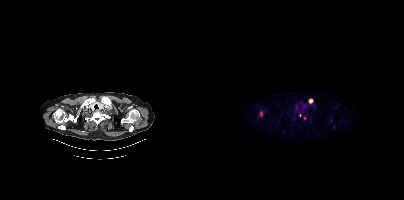
{"image_size":[404,200],"boxes_on":"pet_panel","coord_format":"x0,y0,x1,y1","partial":true,"lesion_bboxes":[[308,98,312,103]],"small_foci_centers":[[261,113],[333,127],[304,117]],"modality":"PSMA PET/CT","view":"axial","tracer":"18F"}